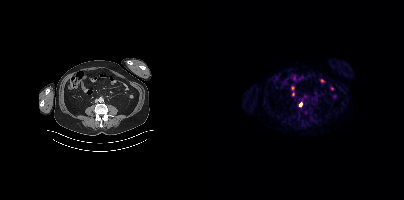
Coordinates are pixels of the whole 404×200 image, on the PET (right) panel. Small PSMA-avid focus (2 to 4 PET voxels across) near (center x, center y): (300, 104).